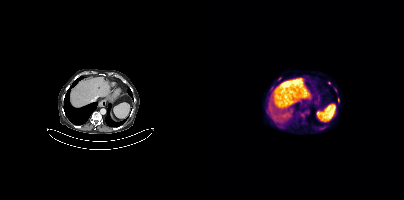
Coordinates are pixels of the whole 404×200 image, on the PET (right) panel. PSMA-avid tumor lesion bounding boxes (x0, y0)-(x1, y1): (338, 98)-(339, 102); (274, 122)-(277, 126). Small PSMA-avid foci (2 to 4 PET voxels across) near (center x, center y): (302, 115); (329, 82); (279, 78).